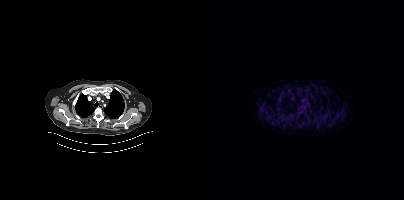
Findings: No PSMA-avid tumor lesions on this slice.
Technique: Left: CT. Right: PSMA PET, same axial level, 18F tracer. acquired on Siemens Biograph mCT Flow 20. PET matrix 200×200, 4.1 mm in-plane voxel size.